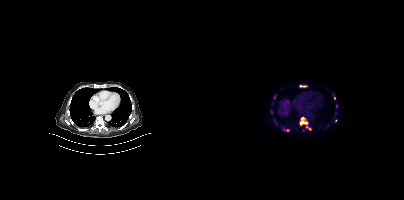
Coordinates are pixels of the whole 404×200 image, on the PET (right) panel. (showing 3 of 7 foci) PSMA-avid tumor lesion bounding boxes (x0,y0,x1,y1): [300,117,307,124] [300,85,305,86]. Small PSMA-avid focus (2 to 4 PET voxels across) near (center x, center y): (334, 98).